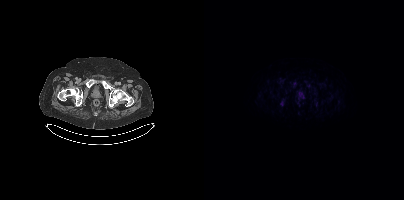
Coordinates are pixels of the whole 404×200 image, on the PET (right) panel. Small PSMA-avid focus (2 to 4 PET voxels across) near (center x, center y): (281, 104).
modality: PSMA PET/CT | tracer: 18F | view: axial